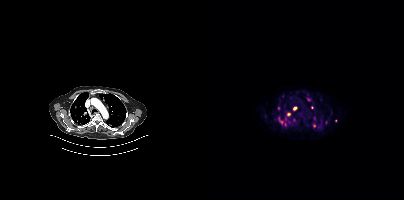
Findings: Coordinates are pixels of the whole 404×200 image, on the PET (right) panel. (showing 10 of 14 foci) PSMA-avid tumor lesion bounding boxes (x0, y0)-(x1, y1): (279, 117)-(282, 123); (313, 123)-(316, 127). Small PSMA-avid foci (2 to 4 PET voxels across) near (center x, center y): (294, 108); (312, 107); (289, 114); (326, 122); (285, 124); (319, 126); (308, 99); (278, 107).
Technique: Left: CT. Right: PSMA PET, same axial level, [18F]PSMA-1007 tracer.